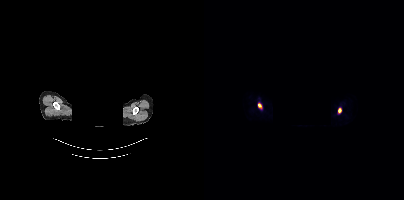
{"modality":"PSMA PET/CT","view":"axial","tracer":"18F","image_size":[404,200],"boxes_on":"pet_panel","coord_format":"x0,y0,x1,y1","de-identification":"face masked with black rectangle","lesion_bboxes":[[338,108,341,112],[258,103,261,107]]}